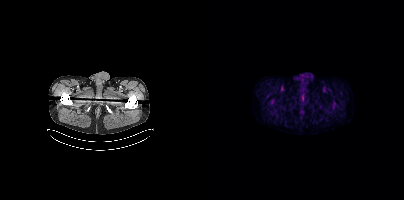
Negative for PSMA-avid disease on this slice. Paired axial CT (left) and PSMA PET (right), 18F tracer. Slice position z = 1068 mm. PET matrix 200×200, 4.1 mm in-plane voxel size.